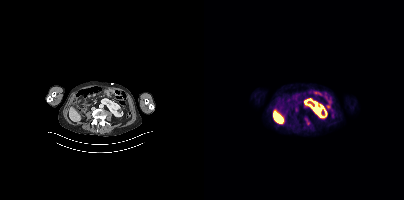
Only PSMA-avid lesion pieces thinner than 2 PET voxels on this slice (not listed).